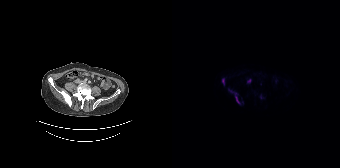
Coordinates are pixels of the whole 340×168 image, on the PET (right) panel. PSMA-avid tumor lesion bounding boxes:
| # | x0 | y0 | x1 | y1 |
|---|---|---|---|---|
| 1 | 228 | 89 | 239 | 103 |
| 2 | 222 | 78 | 224 | 85 |
Small PSMA-avid focus (2 to 4 PET voxels across) near (center x, center y): (249, 80).
Left: CT. Right: PSMA PET, same axial level, 18F-PSMA tracer. PET matrix 168×168, 4.1 mm in-plane voxel size.